Paired axial CT (left) and PSMA PET (right), 18F-PSMA tracer. PET matrix 200×200, 4.1 mm in-plane voxel size.
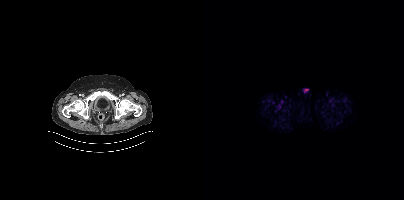
Negative for PSMA-avid disease on this slice.